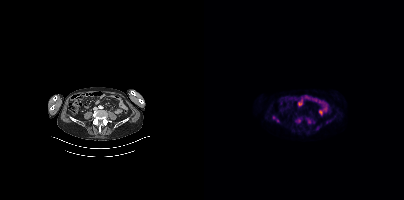
{"image_size":[404,200],"boxes_on":"pet_panel","coord_format":"x0,y0,x1,y1","lesion_bboxes":[[306,118,310,122],[298,118,301,122]],"small_foci_centers":[[274,117],[317,128],[277,120]],"modality":"PSMA PET/CT","view":"axial","tracer":"18F-PSMA"}